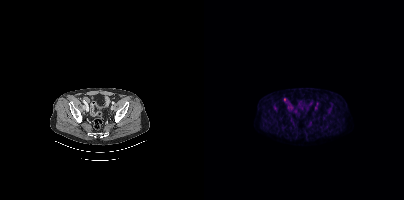
Coordinates are pixels of the whole 404×200 image, on the PET (right) panel. Small PSMA-avid focus (2 to 4 PET voxels across) near (center x, center y): (284, 99).
modality: PSMA PET/CT | tracer: 18F-PSMA | view: axial | PET matrix: 200×200